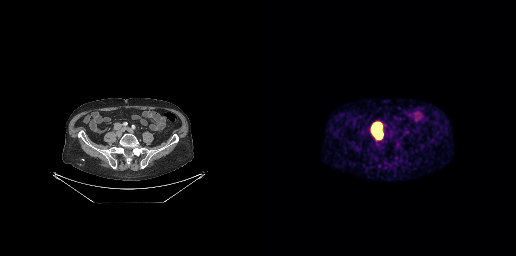
{"modality":"PSMA PET/CT","view":"axial","tracer":"[68Ga]Ga-PSMA-11","image_size":[516,256],"boxes_on":"pet_panel","coord_format":"x0,y0,x1,y1","lesion_bboxes":[[373,124,381,137]]}